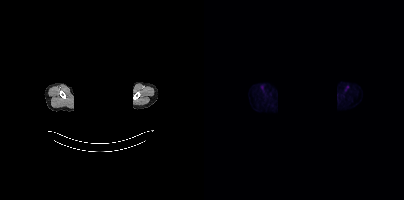
- Two-panel axial: CT | PSMA PET, 18F-PSMA tracer
- acquired on Siemens Biograph mCT Flow 20
- PET matrix 200×200, 4.1 mm in-plane voxel size
- the face region was removed for patient privacy by blanking a rectangle over the head
Findings: This slice has no annotated PSMA-avid lesion.